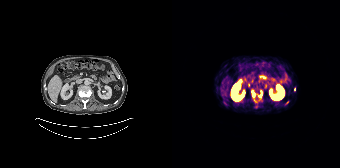
{"modality":"PSMA PET/CT","view":"axial","tracer":"[68Ga]Ga-PSMA-11","image_size":[340,168],"boxes_on":"pet_panel","coord_format":"x0,y0,x1,y1","partial":true,"lesion_bboxes":[[285,101,288,105]],"small_foci_centers":[[253,94],[294,89]]}